Technique: Paired axial CT (left) and PSMA PET (right), [68Ga]Ga-PSMA-11 tracer. slice 77 of 409. PET matrix 200×200, 4.1 mm in-plane voxel size.
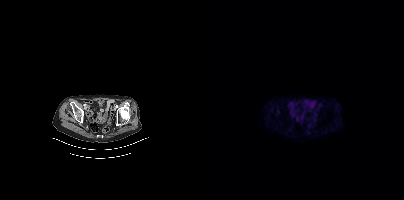
Findings: Negative for PSMA-avid disease on this slice.